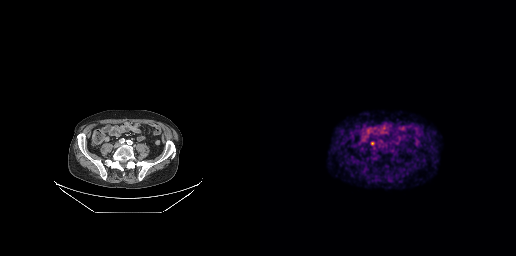
Two-panel axial: CT | PSMA PET, 68Ga tracer. PET matrix 256×256, 2.7 mm in-plane voxel size. Coordinates are pixels of the whole 516×256 image, on the PET (right) panel. Small PSMA-avid focus (2 to 4 PET voxels across) near (center x, center y): (372, 143).